Technique: Left: CT. Right: PSMA PET, same axial level, [18F]PSMA-1007 tracer. slice position z = -779 mm.
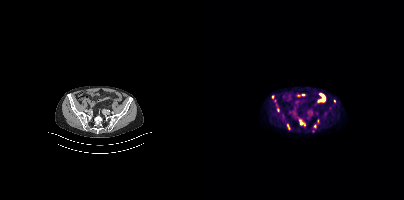
Findings: Coordinates are pixels of the whole 404×200 image, on the PET (right) panel. (showing 7 of 9 foci) PSMA-avid tumor lesion bounding box (x0,y0,x1,y1): [299,120,305,125]. Small PSMA-avid foci (2 to 4 PET voxels across) near (center x, center y): (289, 128); (272, 96); (334, 101); (278, 110); (324, 101); (314, 126).